The face region was removed for patient privacy by blanking a rectangle over the head.
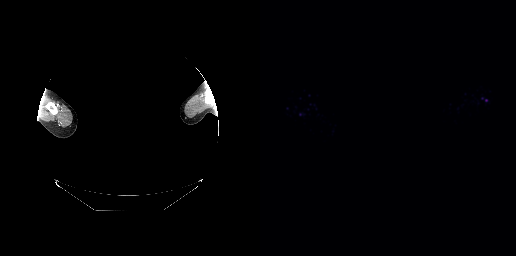
Negative for PSMA-avid disease on this slice.